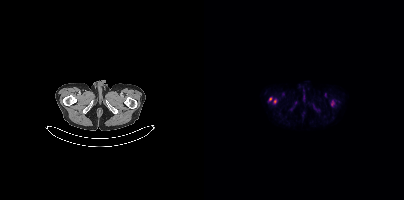
Coordinates are pixels of the whole 404×200 image, on the PET (right) panel. PSMA-avid tumor lesion bounding box (x0,y0,x1,y1): [331,101,333,105]. Small PSMA-avid foci (2 to 4 PET voxels across) near (center x, center y): (275, 101); (270, 98).